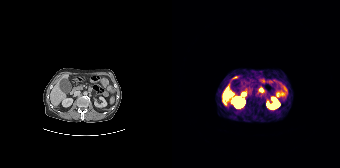
No PSMA-avid tumor lesions on this slice. Two-panel axial: CT | PSMA PET, 68Ga-PSMA tracer. Acquired on Siemens Biograph 64-4R TruePoint. Slice 93 of 195. PET matrix 168×168, 4.1 mm in-plane voxel size.